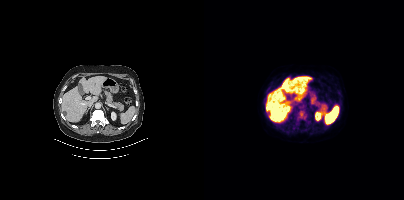
Coordinates are pixels of the whole 404×200 image, on the PET (right) panel. PSMA-avid tumor lesion bounding boxes:
| # | x0 | y0 | x1 | y1 |
|---|---|---|---|---|
| 1 | 295 | 110 | 310 | 126 |
Small PSMA-avid focus (2 to 4 PET voxels across) near (center x, center y): (339, 93).
Two-panel axial: CT | PSMA PET, 18F-PSMA tracer. Acquired on Siemens Biograph mCT Flow 20.